Paired axial CT (left) and PSMA PET (right), [18F]PSMA-1007 tracer. Slice 243 of 401. PET matrix 200×200, 4.1 mm in-plane voxel size.
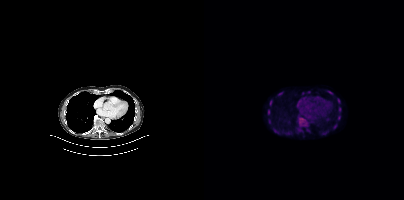
Coordinates are pixels of the whole 404×200 image, on the PET (right) panel. PSMA-avid tumor lesion bounding boxes (x0, y0)-(x1, y1): (337, 98)-(340, 103) | (339, 107)-(341, 112) | (268, 110)-(270, 114) | (270, 100)-(272, 105). Small PSMA-avid foci (2 to 4 PET voxels across) near (center x, center y): (339, 117) | (278, 94).